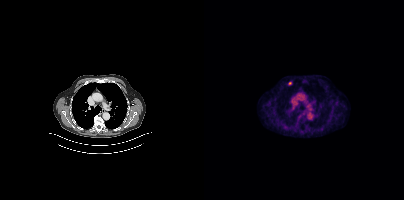
Left: CT. Right: PSMA PET, same axial level, [18F]PSMA-1007 tracer. Slice position z = -342 mm. Coordinates are pixels of the whole 404×200 image, on the PET (right) panel. Small PSMA-avid focus (2 to 4 PET voxels across) near (center x, center y): (289, 83).